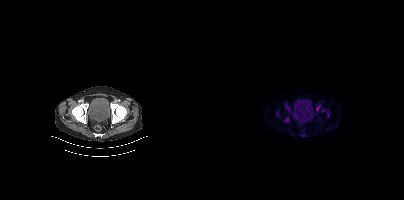
Coordinates are pixels of the whole 404×200 image, on the PET (right) panel. (showing 6 of 7 foci) PSMA-avid tumor lesion bounding boxes (x0,y0,x1,y1): [316,104,321,112], [284,117,288,122], [285,104,290,112], [327,112,329,117]. Small PSMA-avid foci (2 to 4 PET voxels across) near (center x, center y): (323, 110), (277, 114).
modality: PSMA PET/CT | tracer: 18F | view: axial